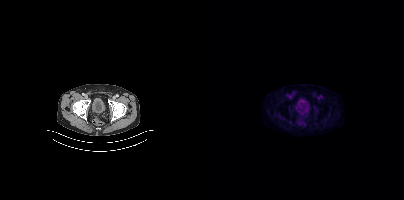
Paired axial CT (left) and PSMA PET (right), 18F tracer. Slice position z = -940 mm. PET matrix 200×200, 4.1 mm in-plane voxel size. No tumor lesions annotated on this slice.